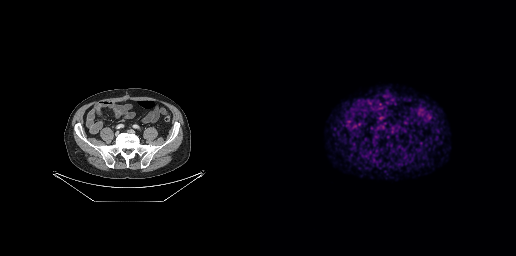
Negative for PSMA-avid disease on this slice. Paired axial CT (left) and PSMA PET (right), 68Ga-PSMA tracer.